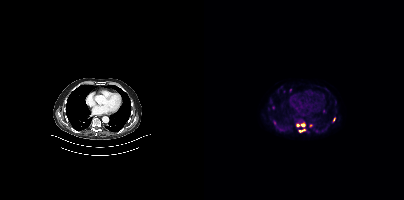
Technique: Two-panel axial: CT | PSMA PET, 18F tracer. slice position z = -524 mm.
Findings: Coordinates are pixels of the whole 404×200 image, on the PET (right) panel. (showing 6 of 8 foci) PSMA-avid tumor lesion bounding box (x1, y1, x2, y2): x1=299 y1=129 x2=305 y2=132. Small PSMA-avid foci (2 to 4 PET voxels across) near (center x, center y): (302, 125); (310, 125); (298, 125); (334, 119); (290, 89).